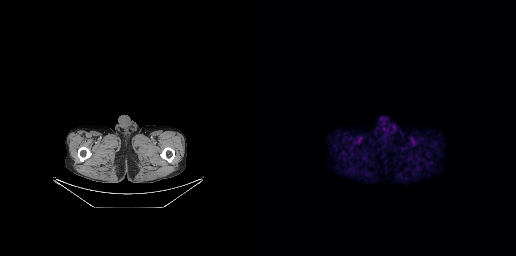
{"image_size":[516,256],"boxes_on":"pet_panel","coord_format":"x0,y0,x1,y1","psma_avid_lesions":false,"modality":"PSMA PET/CT","view":"axial","tracer":"18F"}